Two-panel axial: CT | PSMA PET, [18F]PSMA-1007 tracer. Slice 302 of 403. PET matrix 200×200, 4.1 mm in-plane voxel size.
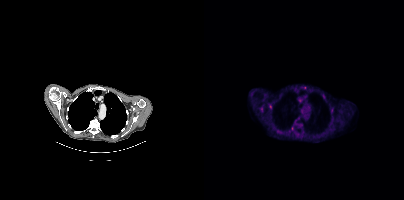
Coordinates are pixels of the whole 404×200 image, on the PET (right) panel. (showing 1 of 3 foci) Small PSMA-avid focus (2 to 4 PET voxels across) near (center x, center y): (270, 106).